Left: CT. Right: PSMA PET, same axial level, 18F-PSMA tracer. Acquired on GE Discovery 690. PET matrix 256×256, 2.7 mm in-plane voxel size.
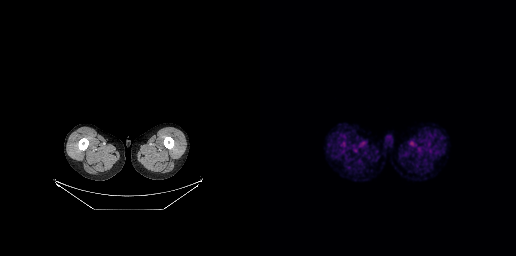
No tumor lesions annotated on this slice.